- Paired axial CT (left) and PSMA PET (right), 68Ga tracer
- PET matrix 168×168, 4.1 mm in-plane voxel size
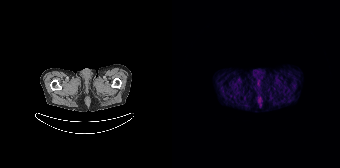
Findings: Negative for PSMA-avid disease on this slice.